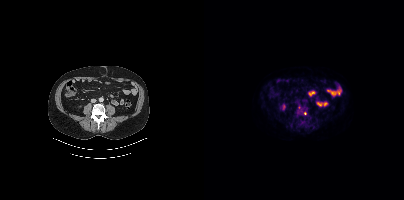
Coordinates are pixels of the whole 404×200 image, on the PET (right) panel. PSMA-avid tumor lesion bounding boxes (x0,y0,x1,y1): [296,106,309,118] [299,123,302,127].
modality: PSMA PET/CT | tracer: 18F-PSMA | view: axial | PET matrix: 200×200